Technique: Left: CT. Right: PSMA PET, same axial level, 68Ga-PSMA tracer. acquired on Siemens Biograph 64-4R TruePoint.
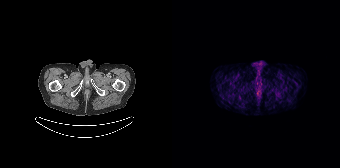
Findings: No PSMA-avid tumor lesions on this slice.